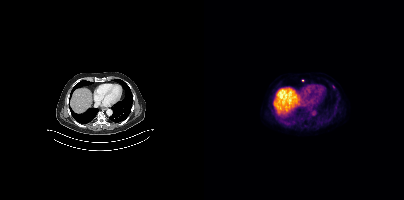
{"modality":"PSMA PET/CT","view":"axial","tracer":"[18F]PSMA-1007","image_size":[404,200],"boxes_on":"pet_panel","coord_format":"x0,y0,x1,y1","lesion_bboxes":[],"small_foci_centers":[[302,80],[333,86]]}